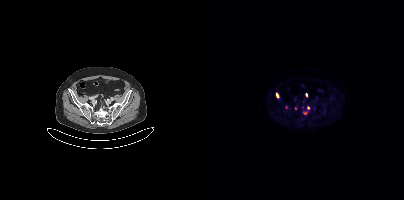
- Two-panel axial: CT | PSMA PET, 18F-PSMA tracer
- acquired on Siemens Biograph mCT Flow 20
- PET matrix 200×200, 4.1 mm in-plane voxel size
Findings: Coordinates are pixels of the whole 404×200 image, on the PET (right) panel. (showing 2 of 3 foci) Small PSMA-avid foci (2 to 4 PET voxels across) near (center x, center y): (306, 94) / (277, 95).